Paired axial CT (left) and PSMA PET (right), 18F-PSMA tracer. Slice position z = -508 mm.
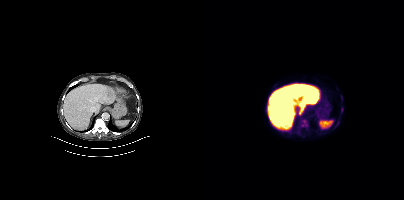
Coordinates are pixels of the whole 404×200 image, on the PET (right) panel. PSMA-avid tumor lesion bounding boxes:
| # | x0 | y0 | x1 | y1 |
|---|---|---|---|---|
| 1 | 301 | 120 | 307 | 126 |
| 2 | 341 | 107 | 342 | 112 |
Small PSMA-avid focus (2 to 4 PET voxels across) near (center x, center y): (341, 97).